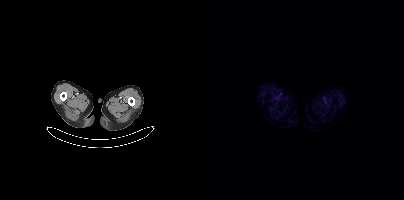
Two-panel axial: CT | PSMA PET, 18F tracer. Acquired on Siemens Biograph mCT Flow 20. Negative for PSMA-avid disease on this slice.